Technique: Paired axial CT (left) and PSMA PET (right), 18F-PSMA tracer.
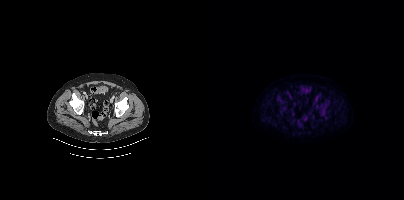
Findings: Coordinates are pixels of the whole 404×200 image, on the PET (right) panel. (showing 5 of 6 foci) PSMA-avid tumor lesion bounding boxes (x0,y0,x1,y1): [319,108,327,115] [317,103,322,107] [325,101,329,105] [276,95,279,99]. Small PSMA-avid focus (2 to 4 PET voxels across) near (center x, center y): (308, 132).